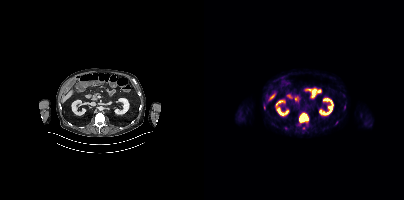
Coordinates are pixels of the whole 404×200 image, on the PET (right) panel. PSMA-avid tumor lesion bounding box (x0, y0)-(x1, y1): (299, 113)-(308, 122). Small PSMA-avid foci (2 to 4 PET voxels across) near (center x, center y): (303, 128) | (264, 107) | (336, 122).